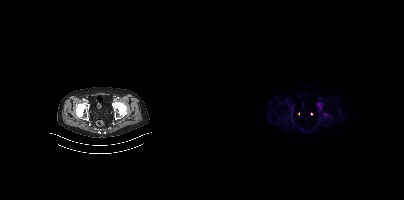
{"modality":"PSMA PET/CT","view":"axial","tracer":"18F-PSMA","image_size":[404,200],"boxes_on":"pet_panel","coord_format":"x0,y0,x1,y1","psma_avid_lesions":false}